Left: CT. Right: PSMA PET, same axial level, 18F-PSMA tracer. Acquired on Siemens Biograph mCT Flow 20. PET matrix 200×200, 4.1 mm in-plane voxel size.
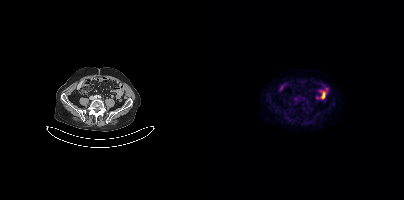
No tumor lesions annotated on this slice.